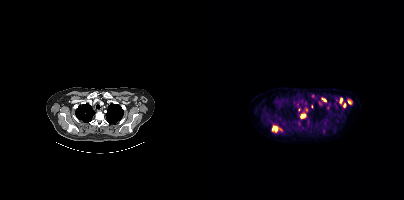
Coordinates are pixels of the whole 404×200 image, on the PET (right) panel. (showing 14 of 15 foci) PSMA-avid tumor lesion bounding boxes (x1, y1, x2, y2): x1=272 y1=126 x2=281 y2=132 | x1=301 y1=114 x2=305 y2=118 | x1=321 y1=98 x2=326 y2=101 | x1=303 y1=109 x2=307 y2=112 | x1=340 y1=98 x2=342 y2=102. Small PSMA-avid foci (2 to 4 PET voxels across) near (center x, center y): (344, 104) | (328, 107) | (313, 95) | (349, 102) | (299, 109) | (307, 121) | (323, 130) | (320, 104) | (311, 106).